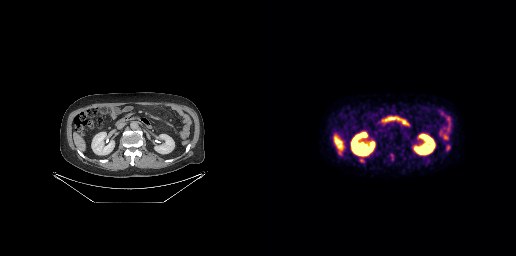
Coordinates are pixels of the whole 516×256 image, on the PET (right) panel. PSMA-avid tumor lesion bounding boxes (partial; 1 more focus not listed):
| # | x0 | y0 | x1 | y1 |
|---|---|---|---|---|
| 1 | 360 | 158 | 364 | 162 |
| 2 | 446 | 145 | 449 | 150 |
Small PSMA-avid focus (2 to 4 PET voxels across) near (center x, center y): (391, 155).
Two-panel axial: CT | PSMA PET, [18F]PSMA-1007 tracer. Slice 152 of 299. PET matrix 256×256, 2.7 mm in-plane voxel size.